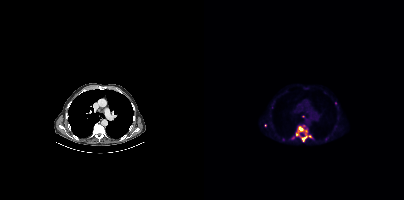
{"modality":"PSMA PET/CT","view":"axial","tracer":"[18F]PSMA-1007","image_size":[404,200],"boxes_on":"pet_panel","coord_format":"x0,y0,x1,y1","partial":true,"lesion_bboxes":[[297,125,305,132],[302,135,307,141]],"small_foci_centers":[[335,103],[296,134],[305,130]]}